modality: PSMA PET/CT | tracer: 18F-PSMA | view: axial
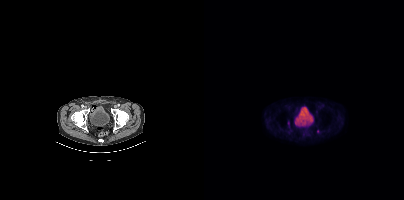
Coordinates are pixels of the whole 404×200 image, on the PET (right) panel. (showing 1 of 2 foci) Small PSMA-avid focus (2 to 4 PET voxels across) near (center x, center y): (317, 131).